Technique: Left: CT. Right: PSMA PET, same axial level, 68Ga-PSMA tracer. slice 250 of 389. PET matrix 200×200, 4.1 mm in-plane voxel size.
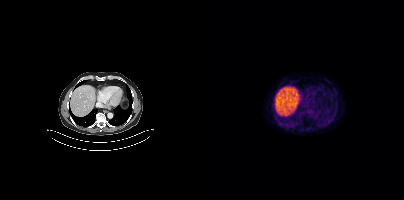
Findings: No PSMA-avid tumor lesions on this slice.